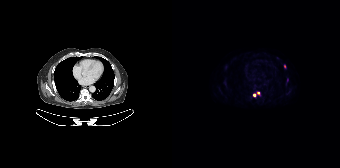
Two-panel axial: CT | PSMA PET, [18F]PSMA-1007 tracer. Acquired on Siemens Biograph 64-4R TruePoint.
Coordinates are pixels of the whole 340×168 image, on the PET (right) panel. PSMA-avid tumor lesion bounding boxes:
| # | x0 | y0 | x1 | y1 |
|---|---|---|---|---|
| 1 | 253 | 91 | 260 | 96 |
Small PSMA-avid focus (2 to 4 PET voxels across) near (center x, center y): (284, 66).